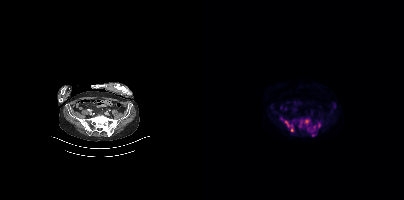
Coordinates are pixels of the whole 404×200 image, on the PET (right) panel. (showing 5 of 6 foci) PSMA-avid tumor lesion bounding boxes (x1, y1, x2, y2): x1=308 y1=122 x2=320 y2=132 / x1=284 y1=120 x2=293 y2=131 / x1=298 y1=122 x2=303 y2=129 / x1=304 y1=119 x2=309 y2=124. Small PSMA-avid focus (2 to 4 PET voxels across) near (center x, center y): (313, 135).